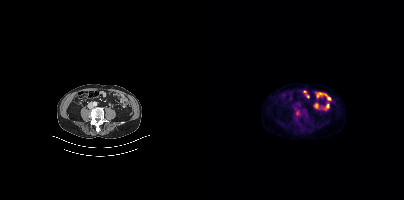
{"image_size":[404,200],"boxes_on":"pet_panel","coord_format":"x0,y0,x1,y1","lesion_bboxes":[],"small_foci_centers":[[297,113]],"modality":"PSMA PET/CT","view":"axial","tracer":"[18F]PSMA-1007"}